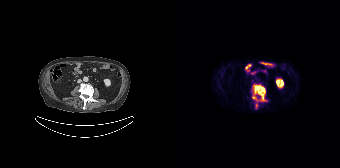
modality: PSMA PET/CT | tracer: 18F-PSMA | view: axial
Coordinates are pixels of the whole 340×168 image, on the PET (right) panel. PSMA-avid tumor lesion bounding boxes (x0, y0)-(x1, y1): (253, 85)-(265, 101); (252, 96)-(256, 99). Small PSMA-avid focus (2 to 4 PET voxels across) near (center x, center y): (256, 105).